- Paired axial CT (left) and PSMA PET (right), [18F]PSMA-1007 tracer
- PET matrix 200×200, 4.1 mm in-plane voxel size
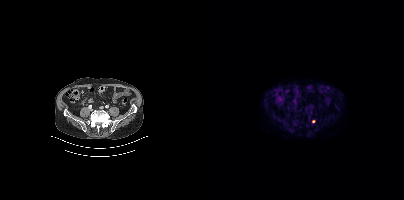
Findings: Coordinates are pixels of the whole 404×200 image, on the PET (right) panel. Small PSMA-avid focus (2 to 4 PET voxels across) near (center x, center y): (313, 121).